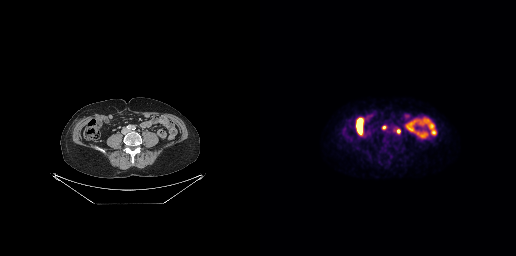
modality: PSMA PET/CT | tracer: 18F | view: axial
Coordinates are pixels of the whole 516×256 image, on the PET (right) panel. PSMA-avid tumor lesion bounding box (x0,y0,x1,y1): [382,126,386,129]. Small PSMA-avid focus (2 to 4 PET voxels across) near (center x, center y): (398, 130).